modality: PSMA PET/CT | tracer: 18F-PSMA | view: axial | PET matrix: 200×200
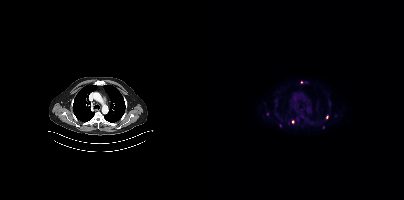
Coordinates are pixels of the whole 404×200 image, on the PET (right) panel. (showing 4 of 6 foci) Small PSMA-avid foci (2 to 4 PET voxels across) near (center x, center y): (327, 117); (301, 82); (323, 127); (292, 122).